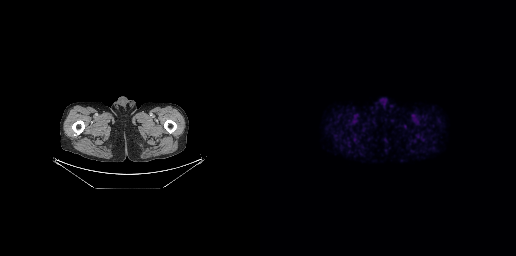
Findings: No tumor lesions annotated on this slice.
- Paired axial CT (left) and PSMA PET (right), 18F tracer
- acquired on GE Discovery 690
- PET matrix 256×256, 2.7 mm in-plane voxel size